Left: CT. Right: PSMA PET, same axial level, 18F-PSMA tracer.
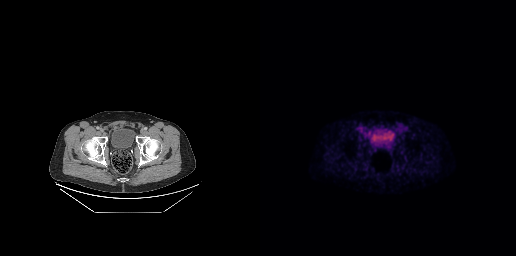
Coordinates are pixels of the whole 516×256 image, on the PET (right) panel. PSMA-avid tumor lesion bounding boxes:
| # | x0 | y0 | x1 | y1 |
|---|---|---|---|---|
| 1 | 367 | 131 | 370 | 135 |